Two-panel axial: CT | PSMA PET, [18F]PSMA-1007 tracer. Acquired on Siemens Biograph mCT Flow 20.
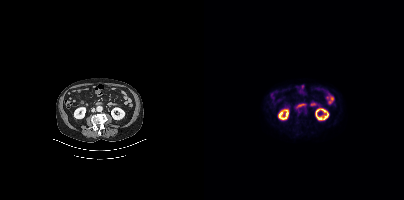
No tumor lesions annotated on this slice.